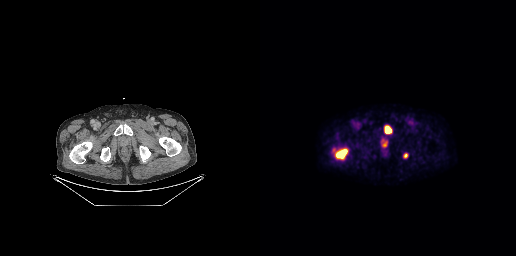
{"modality":"PSMA PET/CT","view":"axial","tracer":"18F-PSMA","image_size":[516,256],"boxes_on":"pet_panel","coord_format":"x0,y0,x1,y1","lesion_bboxes":[[332,147,348,160],[384,125,392,133],[381,140,387,147],[404,153,407,157]]}